modality: PSMA PET/CT | tracer: [18F]PSMA-1007 | view: axial | PET matrix: 200×200
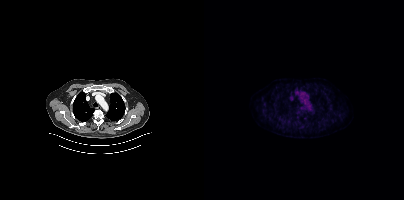
No tumor lesions annotated on this slice.